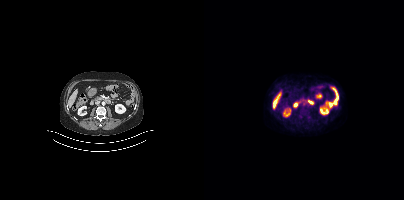
This slice has no annotated PSMA-avid lesion.
modality: PSMA PET/CT | tracer: 18F-PSMA | view: axial | PET matrix: 200×200